modality: PSMA PET/CT | tracer: 18F-PSMA | view: axial | PET matrix: 200×200
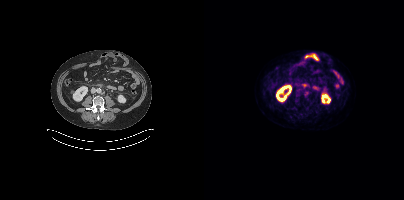
Coordinates are pixels of the whole 404×200 image, on the PET (right) panel. PSMA-avid tumor lesion bounding box (x1, y1, x2, y2): x1=304 y1=91 x2=308 y2=96.